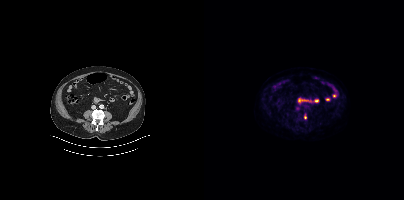
Coordinates are pixels of the whole 404×200 image, on the PET (right) panel. Small PSMA-avid focus (2 to 4 PET voxels across) near (center x, center y): (305, 117).